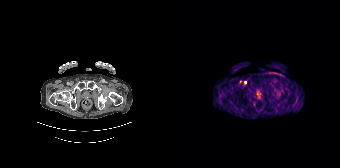
{"image_size":[340,168],"boxes_on":"pet_panel","coord_format":"x0,y0,x1,y1","lesion_bboxes":[],"small_foci_centers":[[240,81],[245,82]],"modality":"PSMA PET/CT","view":"axial","tracer":"[68Ga]Ga-PSMA-11"}